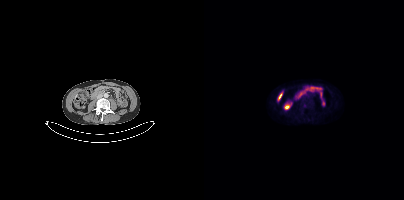
{"modality":"PSMA PET/CT","view":"axial","tracer":"[18F]PSMA-1007","image_size":[404,200],"boxes_on":"pet_panel","coord_format":"x0,y0,x1,y1","psma_avid_lesions":false}